Paired axial CT (left) and PSMA PET (right), [18F]PSMA-1007 tracer. Acquired on Siemens Biograph mCT Flow 20. Slice 273 of 387.
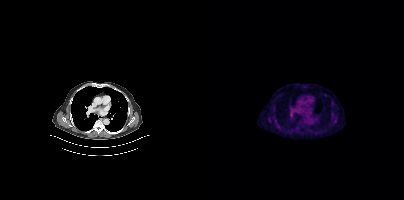
This slice has no annotated PSMA-avid lesion.